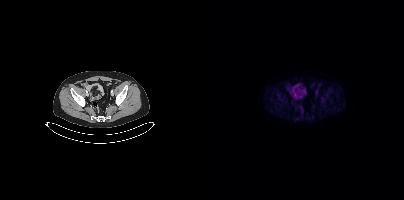
{"modality":"PSMA PET/CT","view":"axial","tracer":"[18F]PSMA-1007","image_size":[404,200],"boxes_on":"pet_panel","coord_format":"x0,y0,x1,y1","psma_avid_lesions":false}